Paired axial CT (left) and PSMA PET (right), [18F]PSMA-1007 tracer. Acquired on Siemens Biograph mCT Flow 20. Slice 281 of 411.
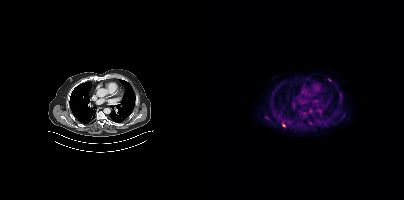
Coordinates are pixels of the whole 404×200 image, on the PET (right) panel. (showing 5 of 7 foci) Small PSMA-avid foci (2 to 4 PET voxels across) near (center x, center y): (283, 125); (340, 94); (344, 115); (310, 123); (329, 79).